Technique: Paired axial CT (left) and PSMA PET (right), 18F-PSMA tracer. slice 255 of 431. PET matrix 200×200, 4.1 mm in-plane voxel size.
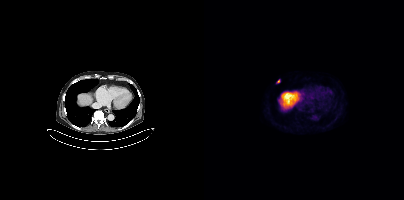
Findings: Coordinates are pixels of the whole 404×200 image, on the PET (right) panel. PSMA-avid tumor lesion bounding box (x0,y0,x1,y1): [276,79,280,83].